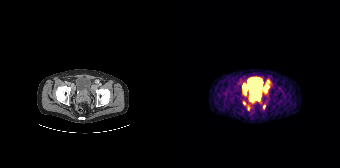
Technique: Left: CT. Right: PSMA PET, same axial level, [68Ga]Ga-PSMA-11 tracer. acquired on Siemens Biograph 64-4R TruePoint. slice 44 of 195. PET matrix 168×168, 4.1 mm in-plane voxel size.
Findings: Coordinates are pixels of the whole 340×168 image, on the PET (right) panel. (showing 5 of 6 foci) PSMA-avid tumor lesion bounding boxes (x1, y1, x2, y2): x1=249 y1=93 x2=260 y2=100 | x1=242 y1=84 x2=247 y2=95 | x1=264 y1=84 x2=268 y2=90. Small PSMA-avid foci (2 to 4 PET voxels across) near (center x, center y): (264, 106) | (248, 107).